- Left: CT. Right: PSMA PET, same axial level, 18F tracer
- acquired on Siemens Biograph mCT Flow 20
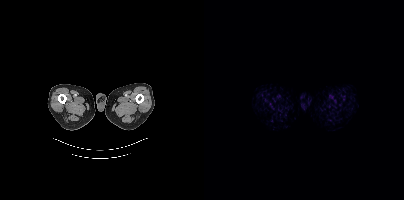
Findings: No PSMA-avid tumor lesions on this slice.